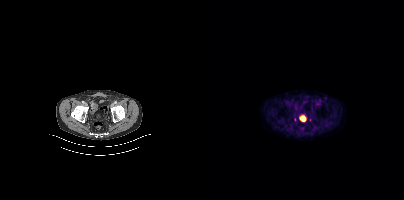
No tumor lesions annotated on this slice.